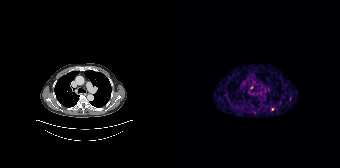
Findings: Coordinates are pixels of the whole 340×168 image, on the PET (right) panel. (showing 2 of 3 foci) Small PSMA-avid foci (2 to 4 PET voxels across) near (center x, center y): (251, 86) | (254, 112).
Technique: Left: CT. Right: PSMA PET, same axial level, 68Ga tracer. slice 149 of 195. PET matrix 168×168, 4.1 mm in-plane voxel size.